Two-panel axial: CT | PSMA PET, [18F]PSMA-1007 tracer. Acquired on Siemens Biograph mCT Flow 20. Slice position z = -1939 mm.
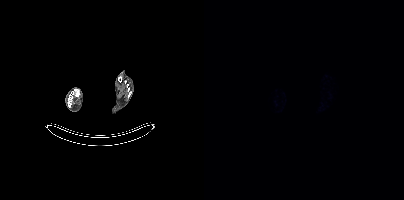
No PSMA-avid tumor lesions on this slice.